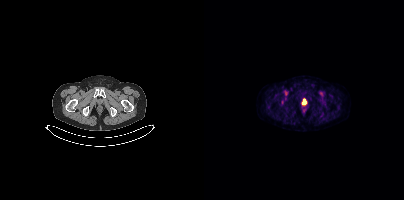
Coordinates are pixels of the whole 404×200 image, on the PET (right) panel. PSMA-avid tumor lesion bounding box (x1, y1, x2, y2): x1=302 y1=99 x2=306 y2=104. Left: CT. Right: PSMA PET, same axial level, 18F-PSMA tracer.